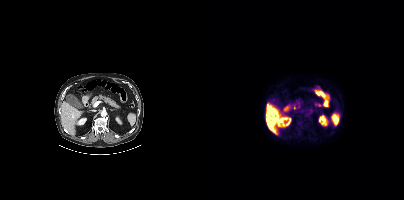
No PSMA-avid tumor lesions on this slice.